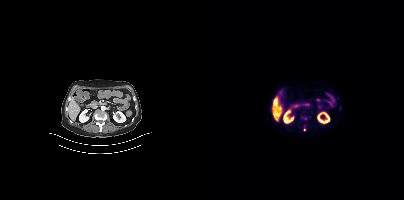
Left: CT. Right: PSMA PET, same axial level, [18F]PSMA-1007 tracer. Slice 172 of 403. PET matrix 200×200, 4.1 mm in-plane voxel size.
Coordinates are pixels of the whole 404×200 image, on the PET (right) panel. PSMA-avid tumor lesion bounding boxes:
| # | x0 | y0 | x1 | y1 |
|---|---|---|---|---|
| 1 | 274 | 100 | 276 | 104 |
Small PSMA-avid focus (2 to 4 PET voxels across) near (center x, center y): (304, 129).